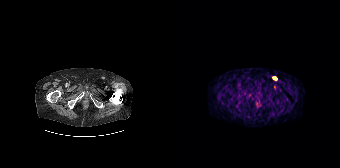
Technique: Left: CT. Right: PSMA PET, same axial level, 68Ga tracer. slice 49 of 195. PET matrix 168×168, 4.1 mm in-plane voxel size.
Findings: Coordinates are pixels of the whole 340×168 image, on the PET (right) panel. Small PSMA-avid focus (2 to 4 PET voxels across) near (center x, center y): (275, 78).